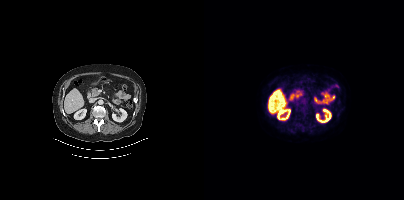
Coordinates are pixels of the whole 404×200 image, on the PET (right) panel. (showing 2 of 3 foci) PSMA-avid tumor lesion bounding box (x0, y0)-(x1, y1): (300, 106)-(307, 114). Small PSMA-avid focus (2 to 4 PET voxels across) near (center x, center y): (307, 117). Two-panel axial: CT | PSMA PET, [18F]PSMA-1007 tracer. Acquired on Siemens Biograph mCT Flow 20.